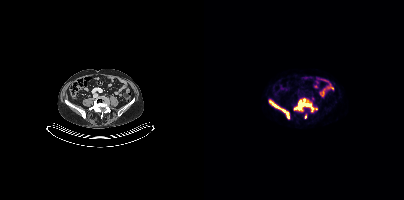
modality: PSMA PET/CT | tracer: [18F]PSMA-1007 | view: axial | PET matrix: 200×200
Coordinates are pixels of the whole 404×200 image, on the PET (right) panel. PSMA-avid tumor lesion bounding boxes (x1, y1, x2, y2): x1=294 y1=100 x2=311 y2=111 | x1=270 y1=101 x2=289 y2=118 | x1=311 y1=107 x2=315 y2=111. Small PSMA-avid foci (2 to 4 PET voxels across) near (center x, center y): (305, 115) | (304, 99).